Left: CT. Right: PSMA PET, same axial level, [18F]PSMA-1007 tracer. Acquired on Siemens Biograph mCT Flow 20.
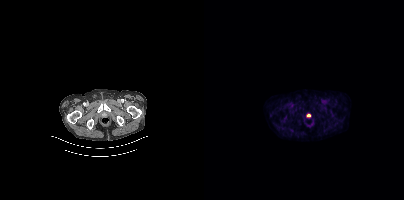
Coordinates are pixels of the whole 404×200 image, on the PET (right) panel. Small PSMA-avid focus (2 to 4 PET voxels across) near (center x, center y): (308, 115).